- Two-panel axial: CT | PSMA PET, [18F]PSMA-1007 tracer
- acquired on Siemens Biograph mCT Flow 20
- slice position z = -1042 mm
- PET matrix 200×200, 4.1 mm in-plane voxel size
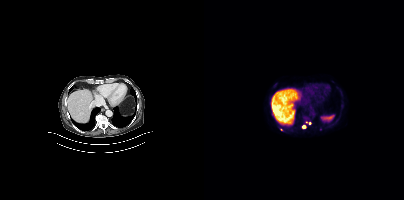
Findings: Coordinates are pixels of the whole 404×200 image, on the PET (right) panel. (showing 2 of 4 foci) Small PSMA-avid foci (2 to 4 PET voxels across) near (center x, center y): (304, 126); (281, 129).